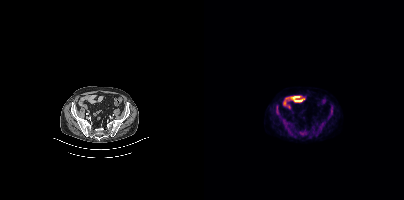
Paired axial CT (left) and PSMA PET (right), [18F]PSMA-1007 tracer. PET matrix 200×200, 4.1 mm in-plane voxel size. Coordinates are pixels of the whole 404×200 image, on the PET (right) panel. PSMA-avid tumor lesion bounding boxes (x1, y1, x2, y2): x1=299 y1=129 x2=307 y2=135 / x1=282 y1=119 x2=289 y2=127 / x1=276 y1=105 x2=280 y2=116 / x1=328 y1=106 x2=333 y2=117.